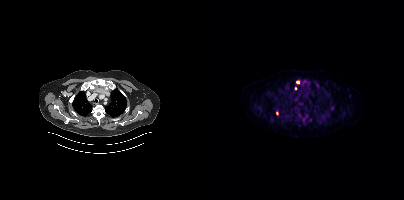
{"modality":"PSMA PET/CT","view":"axial","tracer":"18F","image_size":[404,200],"boxes_on":"pet_panel","coord_format":"x0,y0,x1,y1","partial":true,"lesion_bboxes":[[301,114,308,125],[295,112,301,121],[325,94,330,99],[331,105,334,109],[289,114,293,120]],"small_foci_centers":[[260,107],[297,82],[271,120],[277,113],[295,88],[304,81]]}